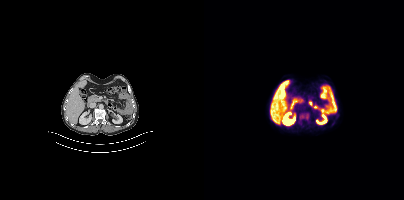
{"modality":"PSMA PET/CT","view":"axial","tracer":"[18F]PSMA-1007","image_size":[404,200],"boxes_on":"pet_panel","coord_format":"x0,y0,x1,y1","psma_avid_lesions":false}